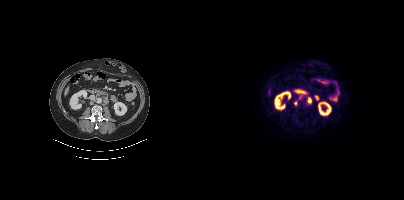
Paired axial CT (left) and PSMA PET (right), 18F tracer. Slice position z = -1245 mm. Coordinates are pixels of the whole 404×200 image, on the PET (right) panel. PSMA-avid tumor lesion bounding box (x0,y0,x1,y1): [304,94,311,104]. Small PSMA-avid foci (2 to 4 PET voxels across) near (center x, center y): (299, 97), (295, 103).